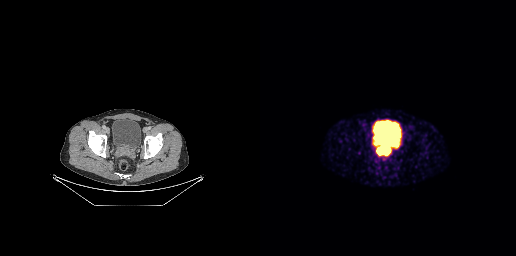
Technique: Paired axial CT (left) and PSMA PET (right), [68Ga]Ga-PSMA-11 tracer. acquired on GE Discovery 690. slice 59 of 263. PET matrix 256×256, 2.7 mm in-plane voxel size.
Findings: Coordinates are pixels of the whole 516×256 image, on the PET (right) panel. PSMA-avid tumor lesion bounding boxes (x1, y1, x2, y2): x1=377 y1=145 x2=390 y2=154; x1=375 y1=138 x2=382 y2=144. Small PSMA-avid focus (2 to 4 PET voxels across) near (center x, center y): (393, 142).